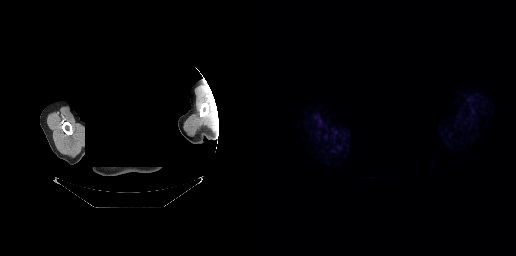
This slice has no annotated PSMA-avid lesion.
modality: PSMA PET/CT | tracer: 68Ga-PSMA | view: axial | PET matrix: 256×256 | redaction: rectangular block over head set to black